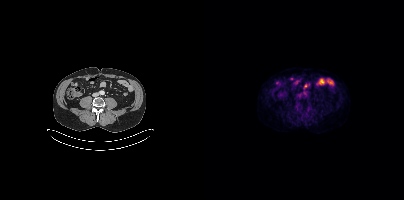
Findings: Only PSMA-avid lesion pieces thinner than 2 PET voxels on this slice (not listed).
- Left: CT. Right: PSMA PET, same axial level, [18F]PSMA-1007 tracer